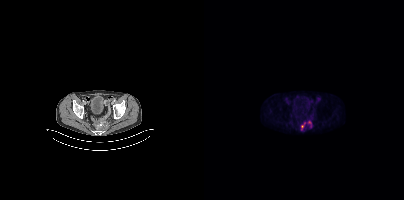
- Left: CT. Right: PSMA PET, same axial level, 18F tracer
Findings: Coordinates are pixels of the whole 404×200 image, on the PET (right) panel. PSMA-avid tumor lesion bounding boxes (x1, y1, x2, y2): x1=301 y1=122 x2=305 y2=130 / x1=308 y1=121 x2=311 y2=127.